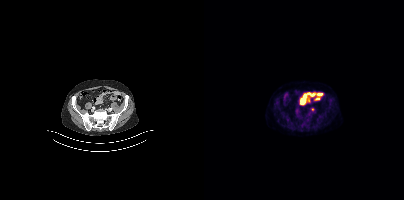
{"modality":"PSMA PET/CT","view":"axial","tracer":"[18F]PSMA-1007","image_size":[404,200],"boxes_on":"pet_panel","coord_format":"x0,y0,x1,y1","partial":true,"lesion_bboxes":[]}